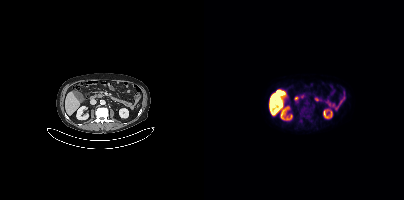
modality: PSMA PET/CT | tracer: 18F-PSMA | view: axial | PET matrix: 200×200
Negative for PSMA-avid disease on this slice.